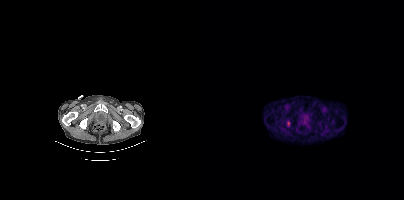
- Left: CT. Right: PSMA PET, same axial level, 18F tracer
- acquired on Siemens Biograph mCT Flow 20
- PET matrix 200×200, 4.1 mm in-plane voxel size
Findings: Coordinates are pixels of the whole 404×200 image, on the PET (right) panel. PSMA-avid tumor lesion bounding box (x0,y0,x1,y1): [287,122,290,126].